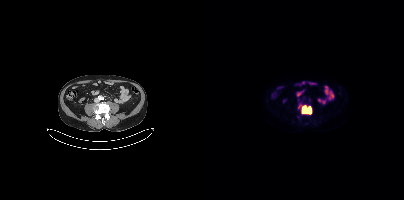
Coordinates are pixels of the whole 404×200 image, on the PET (right) panel. (showing 1 of 2 foci) PSMA-avid tumor lesion bounding box (x0, y0)-(x1, y1): (298, 103)-(311, 114).